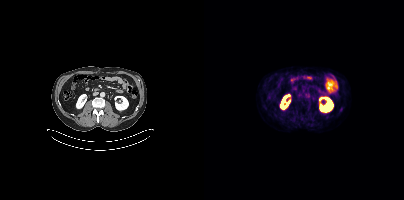
Two-panel axial: CT | PSMA PET, 18F tracer. Acquired on Siemens Biograph mCT Flow 20. PET matrix 200×200, 4.1 mm in-plane voxel size. No tumor lesions annotated on this slice.